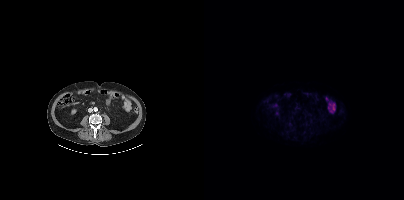
modality: PSMA PET/CT | tracer: 18F | view: axial
No tumor lesions annotated on this slice.